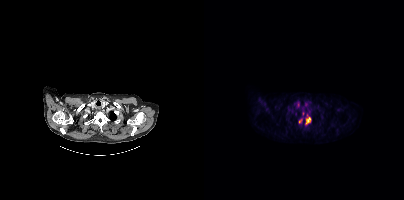
{"image_size":[404,200],"boxes_on":"pet_panel","coord_format":"x0,y0,x1,y1","partial":true,"lesion_bboxes":[[305,117,311,124],[299,119,301,123]],"modality":"PSMA PET/CT","view":"axial","tracer":"18F"}